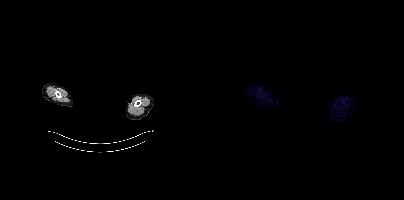
Findings: No tumor lesions annotated on this slice.
- Paired axial CT (left) and PSMA PET (right), [68Ga]Ga-PSMA-11 tracer
- acquired on Siemens Biograph mCT Flow 20
- slice 362 of 385
- an anonymization step blacked out a rectangle over the head in this scan